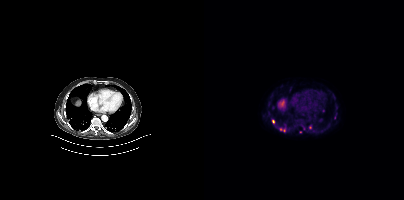
Coordinates are pixels of the whole 404×200 image, on the PET (right) panel. (showing 3 of 4 foci) PSMA-avid tumor lesion bounding box (x0,y0,x1,y1): [280,128,285,132]. Small PSMA-avid foci (2 to 4 PET voxels across) near (center x, center y): (273, 121); (310, 127).